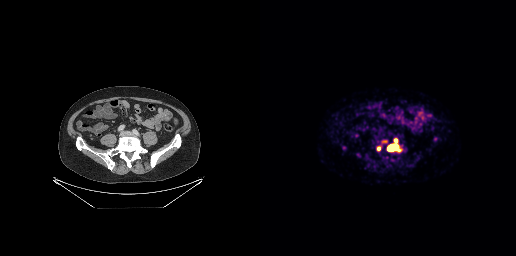
Technique: Two-panel axial: CT | PSMA PET, [68Ga]Ga-PSMA-11 tracer. acquired on GE Discovery 690. slice 88 of 263.
Findings: Coordinates are pixels of the whole 516×256 image, on the PET (right) panel. PSMA-avid tumor lesion bounding box (x0, y0)-(x1, y1): (387, 139)-(400, 151). Small PSMA-avid focus (2 to 4 PET voxels across) near (center x, center y): (378, 148).